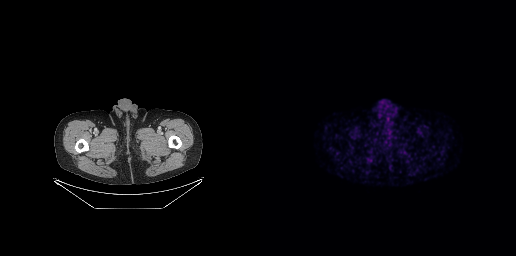
Negative for PSMA-avid disease on this slice.